- Left: CT. Right: PSMA PET, same axial level, [18F]PSMA-1007 tracer
- acquired on Siemens Biograph mCT Flow 20
- PET matrix 200×200, 4.1 mm in-plane voxel size
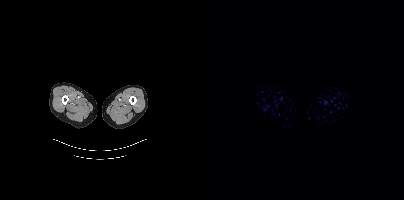
Findings: Negative for PSMA-avid disease on this slice.